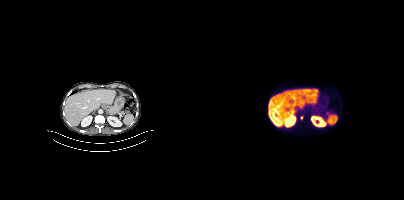
Findings: Coordinates are pixels of the whole 404×200 image, on the PET (right) panel. Small PSMA-avid focus (2 to 4 PET voxels across) near (center x, center y): (301, 117).
Technique: Two-panel axial: CT | PSMA PET, [18F]PSMA-1007 tracer. acquired on Siemens Biograph mCT Flow 20.